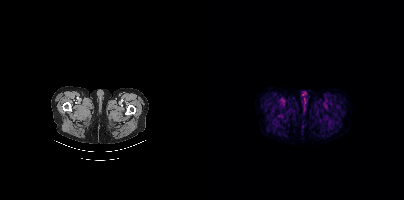
{"modality":"PSMA PET/CT","view":"axial","tracer":"[18F]PSMA-1007","image_size":[404,200],"boxes_on":"pet_panel","coord_format":"x0,y0,x1,y1","psma_avid_lesions":false}